Technique: Two-panel axial: CT | PSMA PET, [18F]PSMA-1007 tracer. acquired on Siemens Biograph mCT Flow 20.
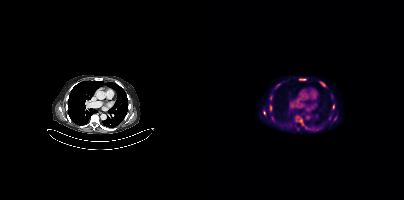
Findings: Coordinates are pixels of the whole 404×200 image, on the PET (right) panel. (showing 6 of 7 foci) PSMA-avid tumor lesion bounding boxes (x0,y0,x1,y1): [320,81,324,85] [299,79,305,80] [269,105,272,110] [299,119,302,124]. Small PSMA-avid foci (2 to 4 PET voxels across) near (center x, center y): (264, 112) (333, 107).